Two-panel axial: CT | PSMA PET, 18F-PSMA tracer.
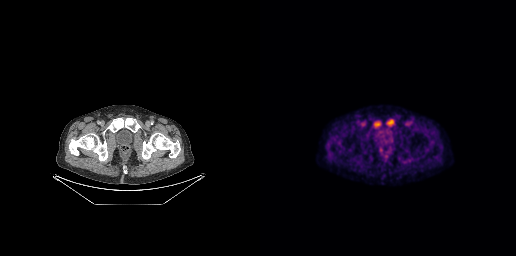
Coordinates are pixels of the whole 516×256 image, on the PET (right) panel. PSMA-avid tumor lesion bounding boxes (x1, y1, x2, y2): x1=386 y1=119 x2=394 y2=126 | x1=373 y1=120 x2=381 y2=128.